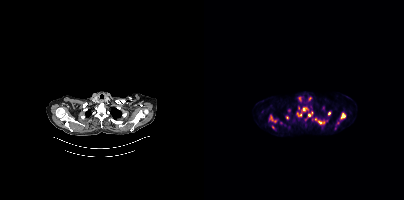
Coordinates are pixels of the whole 404×200 image, on the PET (right) panel. (showing 10 of 13 foci) PSMA-avid tumor lesion bounding boxes (x0,y0,x1,y1): [269,115,276,122]; [315,118,324,124]; [340,113,345,118]; [296,112,301,117]; [308,112,312,116]; [303,107,306,111]. Small PSMA-avid foci (2 to 4 PET voxels across) near (center x, center y): (287, 117); (329, 113); (273, 127); (289, 110).
modality: PSMA PET/CT | tracer: 18F | view: axial | PET matrix: 200×200